modality: PSMA PET/CT | tracer: [18F]PSMA-1007 | view: axial | PET matrix: 200×200
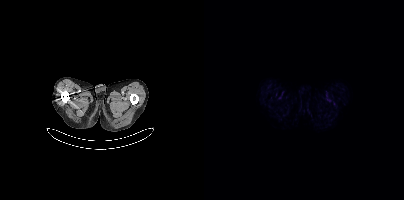
No PSMA-avid tumor lesions on this slice.